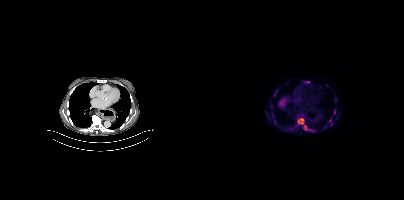
{"modality":"PSMA PET/CT","view":"axial","tracer":"18F","image_size":[404,200],"boxes_on":"pet_panel","coord_format":"x0,y0,x1,y1","partial":true,"lesion_bboxes":[[297,117,310,130],[305,81,309,83]],"small_foci_centers":[[334,111],[329,120]]}